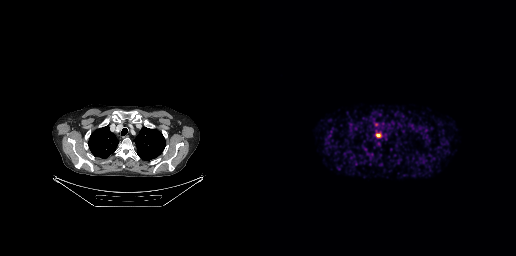
Coordinates are pixels of the whole 516×256 image, on the PET (right) panel. PSMA-avid tumor lesion bounding box (x1, y1, x2, y2): x1=376 y1=134 x2=380 y2=136. Left: CT. Right: PSMA PET, same axial level, 68Ga-PSMA tracer. Slice 141 of 189. PET matrix 256×256, 2.7 mm in-plane voxel size.